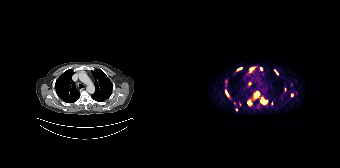
Coordinates are pixels of the whole 340×168 image, on the PET (right) panel. (showing 10 of 15 foci) PSMA-avid tumor lesion bounding boxes (x1, y1, x2, y2): x1=261 y1=98 x2=267 y2=104 / x1=274 y1=69 x2=278 y2=74 / x1=225 y1=91 x2=228 y2=96 / x1=239 y1=102 x2=241 y2=106 / x1=237 y1=68 x2=241 y2=70. Small PSMA-avid foci (2 to 4 PET voxels across) near (center x, center y): (249, 102) / (251, 68) / (261, 68) / (256, 91) / (291, 94).